- Two-panel axial: CT | PSMA PET, [18F]PSMA-1007 tracer
- acquired on Siemens Biograph mCT Flow 20
- PET matrix 200×200, 4.1 mm in-plane voxel size
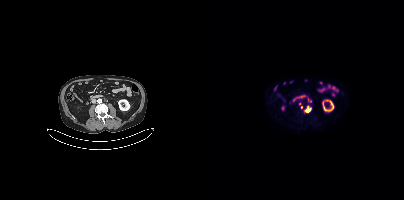
Findings: Coordinates are pixels of the whole 404×200 image, on the PET (right) panel. PSMA-avid tumor lesion bounding boxes (x1, y1, x2, y2): x1=304 y1=106 x2=311 y2=113 | x1=308 y1=98 x2=311 y2=102. Small PSMA-avid foci (2 to 4 PET voxels across) near (center x, center y): (301, 107) | (299, 103).